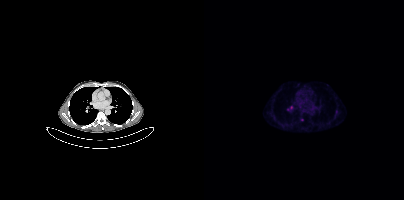
Two-panel axial: CT | PSMA PET, [68Ga]Ga-PSMA-11 tracer. PET matrix 200×200, 4.1 mm in-plane voxel size. Coordinates are pixels of the whole 404×200 image, on the PET (right) panel. Small PSMA-avid foci (2 to 4 PET voxels across) near (center x, center y): (290, 107), (287, 109), (301, 119).